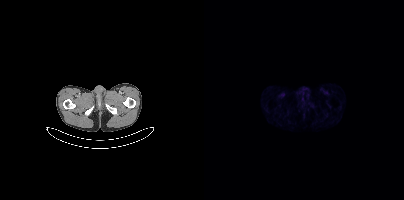
{"image_size":[404,200],"boxes_on":"pet_panel","coord_format":"x0,y0,x1,y1","psma_avid_lesions":false,"modality":"PSMA PET/CT","view":"axial","tracer":"68Ga"}